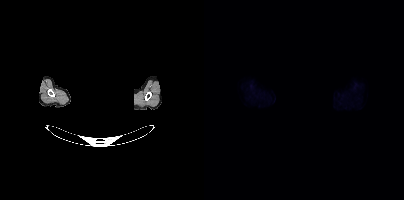
No PSMA-avid tumor lesions on this slice. Paired axial CT (left) and PSMA PET (right), 18F tracer. Acquired on Siemens Biograph mCT Flow 20. Slice position z = 372 mm. PET matrix 200×200, 4.1 mm in-plane voxel size. The head region is masked for de-identification.